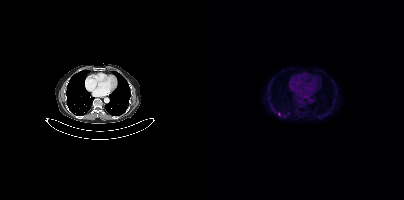
Technique: Left: CT. Right: PSMA PET, same axial level, 18F tracer. acquired on Siemens Biograph mCT Flow 20.
Findings: Coordinates are pixels of the whole 404×200 image, on the PET (right) panel. Small PSMA-avid focus (2 to 4 PET voxels across) near (center x, center y): (279, 114).